Paired axial CT (left) and PSMA PET (right), 18F tracer. Acquired on GE Discovery 690. PET matrix 256×256, 2.7 mm in-plane voxel size.
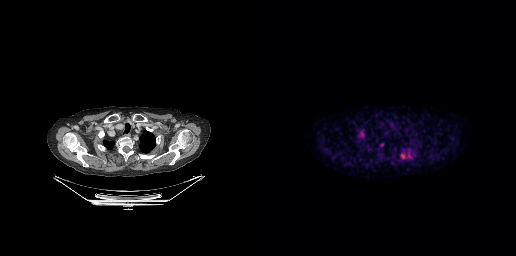
Coordinates are pixels of the whole 516×256 image, on the PET (right) panel. (showing 4 of 5 foci) PSMA-avid tumor lesion bounding box (x1, y1, x2, y2): x1=400 y1=153 x2=405 y2=158. Small PSMA-avid foci (2 to 4 PET voxels across) near (center x, center y): (381, 144) / (361, 131) / (410, 156).